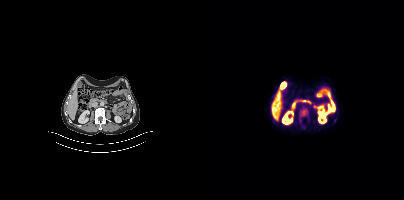
- Two-panel axial: CT | PSMA PET, [18F]PSMA-1007 tracer
- acquired on Siemens Biograph mCT Flow 20
Findings: Coordinates are pixels of the whole 404×200 image, on the PET (right) panel. PSMA-avid tumor lesion bounding box (x1, y1, x2, y2): x1=302 y1=110 x2=306 y2=115.